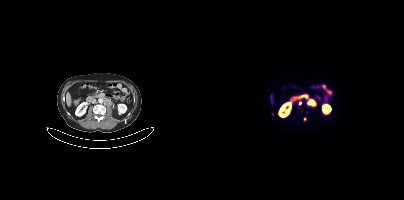
Coordinates are pixels of the whole 404×200 image, on the PET (right) panel. Small PSMA-avid foci (2 to 4 PET voxels across) near (center x, center y): (309, 102) | (272, 114) | (304, 118) | (300, 103). Left: CT. Right: PSMA PET, same axial level, [68Ga]Ga-PSMA-11 tracer. Acquired on Siemens Biograph mCT Flow 20. Slice position z = -1275 mm. PET matrix 200×200, 4.1 mm in-plane voxel size.